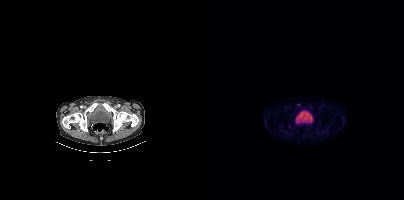
{"modality":"PSMA PET/CT","view":"axial","tracer":"18F-PSMA","image_size":[404,200],"boxes_on":"pet_panel","coord_format":"x0,y0,x1,y1","partial":true,"lesion_bboxes":[]}